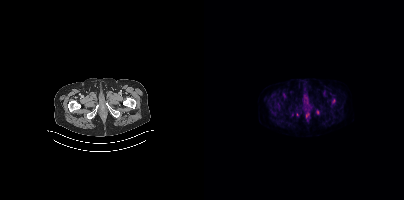
modality: PSMA PET/CT | tracer: 18F | view: axial
Coordinates are pixels of the whole 404×200 image, on the PET (right) panel. PSMA-avid tumor lesion bounding box (x0, y0)-(x1, y1): (332, 99)-(335, 103). Small PSMA-avid foci (2 to 4 PET voxels across) near (center x, center y): (317, 112) | (297, 114).